Technique: Left: CT. Right: PSMA PET, same axial level, 18F-PSMA tracer. PET matrix 200×200, 4.1 mm in-plane voxel size.
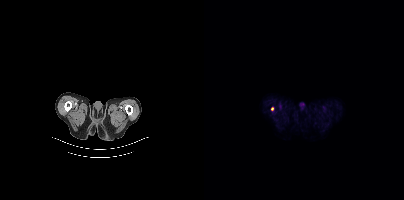
Findings: Coordinates are pixels of the whole 404×200 image, on the PET (right) panel. Small PSMA-avid focus (2 to 4 PET voxels across) near (center x, center y): (272, 108).